Technique: Left: CT. Right: PSMA PET, same axial level, 18F tracer. acquired on Siemens Biograph 64-4R TruePoint. slice position z = -1032 mm. PET matrix 168×168, 4.1 mm in-plane voxel size.
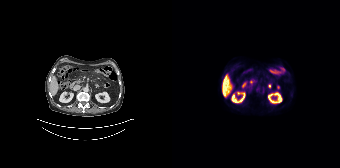
Findings: No PSMA-avid tumor lesions on this slice.